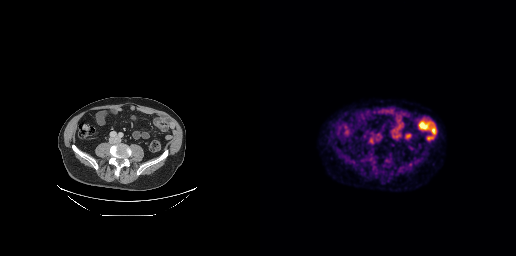
modality: PSMA PET/CT | tracer: 18F | view: axial
Only PSMA-avid lesion pieces thinner than 2 PET voxels on this slice (not listed).